Paired axial CT (left) and PSMA PET (right), 18F-PSMA tracer.
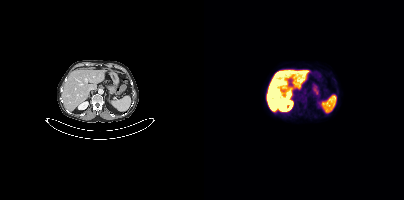
Negative for PSMA-avid disease on this slice.